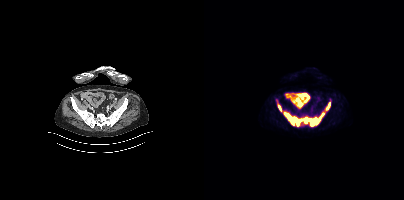
Findings: Coordinates are pixels of the whole 404×200 image, on the PET (right) panel. PSMA-avid tumor lesion bounding boxes (x0, y0)-(x1, y1): (284, 102)-(330, 126); (278, 104)-(281, 111).
Technique: Paired axial CT (left) and PSMA PET (right), 18F tracer.